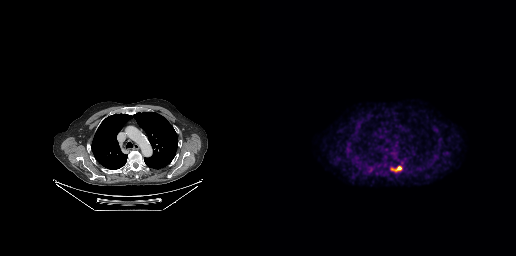
- Paired axial CT (left) and PSMA PET (right), 18F-PSMA tracer
- slice 229 of 299
Findings: Coordinates are pixels of the whole 516×256 image, on the PET (right) panel. PSMA-avid tumor lesion bounding box (x0,y0,x1,y1): [397,166,401,169].